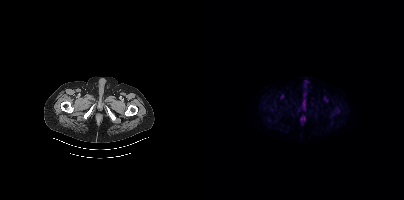
{"modality":"PSMA PET/CT","view":"axial","tracer":"18F-PSMA","image_size":[404,200],"boxes_on":"pet_panel","coord_format":"x0,y0,x1,y1","lesion_bboxes":[],"small_foci_centers":[[337,110]]}